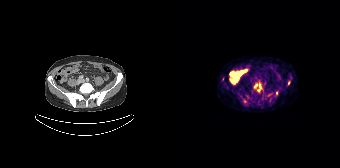
Findings: Coordinates are pixels of the whole 340×168 image, on the PET (right) panel. (showing 5 of 6 foci) PSMA-avid tumor lesion bounding box (x1, y1, x2, y2): x1=257 y1=83 x2=261 y2=91. Small PSMA-avid foci (2 to 4 PET voxels across) near (center x, center y): (289, 82) / (255, 85) / (245, 101) / (276, 93).
- Paired axial CT (left) and PSMA PET (right), 68Ga-PSMA tracer
- slice position z = -1068 mm